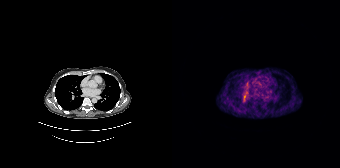
This slice has no annotated PSMA-avid lesion.